Technique: Left: CT. Right: PSMA PET, same axial level, 18F-PSMA tracer. PET matrix 256×256, 2.7 mm in-plane voxel size.
Note: The face region was removed for patient privacy by blanking a rectangle over the head.
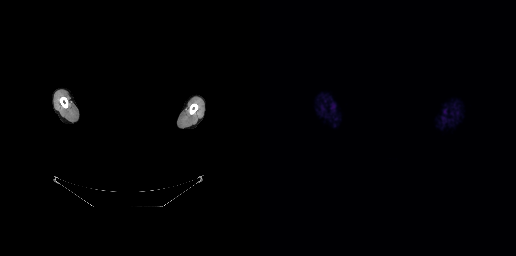
Findings: This slice has no annotated PSMA-avid lesion.